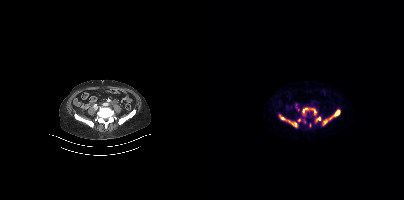
Left: CT. Right: PSMA PET, same axial level, 68Ga tracer. Slice 127 of 397. Coordinates are pixels of the whole 404×200 image, on the PET (right) panel. (showing 9 of 10 foci) PSMA-avid tumor lesion bounding boxes (x0, y0)-(x1, y1): (278, 113)-(297, 127) / (302, 107)-(317, 115) / (322, 118)-(328, 125) / (335, 109)-(340, 115) / (330, 115)-(334, 119) / (316, 117)-(320, 120) / (309, 123)-(311, 127). Small PSMA-avid foci (2 to 4 PET voxels across) near (center x, center y): (304, 121) / (299, 120).